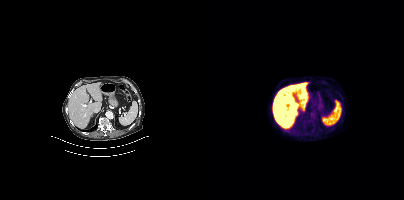
No tumor lesions annotated on this slice.